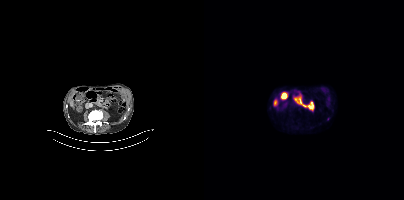
{"modality":"PSMA PET/CT","view":"axial","tracer":"18F-PSMA","image_size":[404,200],"boxes_on":"pet_panel","coord_format":"x0,y0,x1,y1","partial":true,"lesion_bboxes":[]}